Paired axial CT (left) and PSMA PET (right), 18F tracer. Slice 203 of 263. PET matrix 256×256, 2.7 mm in-plane voxel size.
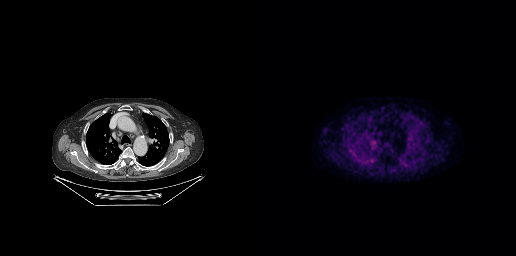
No PSMA-avid tumor lesions on this slice.